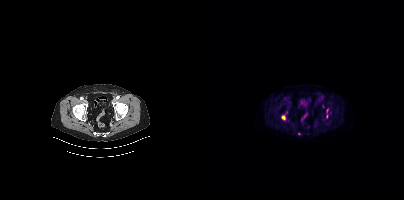
Findings: Coordinates are pixels of the whole 404×200 image, on the PET (right) panel. (showing 1 of 3 foci) Small PSMA-avid focus (2 to 4 PET voxels across) near (center x, center y): (283, 117).
- Two-panel axial: CT | PSMA PET, 18F tracer
- PET matrix 200×200, 4.1 mm in-plane voxel size